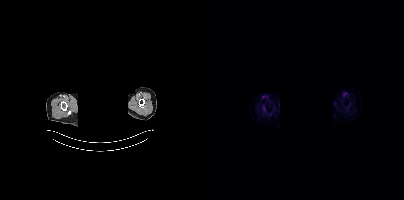
The head region is masked for de-identification. Paired axial CT (left) and PSMA PET (right), 18F-PSMA tracer. Slice position z = -1082 mm. No tumor lesions annotated on this slice.